modality: PSMA PET/CT | tracer: [18F]PSMA-1007 | view: axial | PET matrix: 200×200
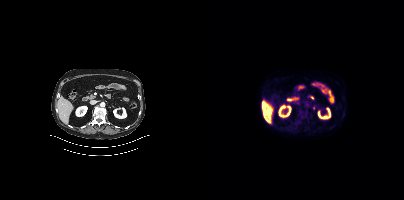
Negative for PSMA-avid disease on this slice.